Paired axial CT (left) and PSMA PET (right), 68Ga-PSMA tracer. Acquired on Siemens Biograph mCT Flow 20. PET matrix 200×200, 4.1 mm in-plane voxel size.
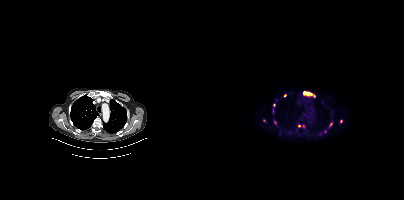
Coordinates are pixels of the whole 404×200 image, on the PET (right) panel. PSMA-avid tumor lesion bounding boxes (partial; 1 more focus not listed):
| # | x0 | y0 | x1 | y1 |
|---|---|---|---|---|
| 1 | 304 | 92 | 312 | 95 |
| 2 | 298 | 125 | 304 | 127 |
Small PSMA-avid foci (2 to 4 PET voxels across) near (center x, center y): (285, 95); (341, 121); (331, 124); (274, 105); (274, 121); (314, 95).